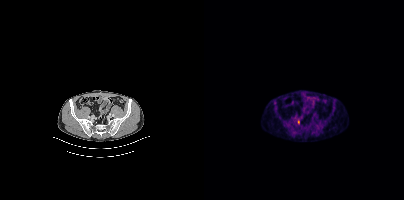
Findings: Coordinates are pixels of the whole 404×200 image, on the PET (right) panel. Small PSMA-avid focus (2 to 4 PET voxels across) near (center x, center y): (298, 121).
Technique: Paired axial CT (left) and PSMA PET (right), 18F-PSMA tracer. PET matrix 200×200, 4.1 mm in-plane voxel size.